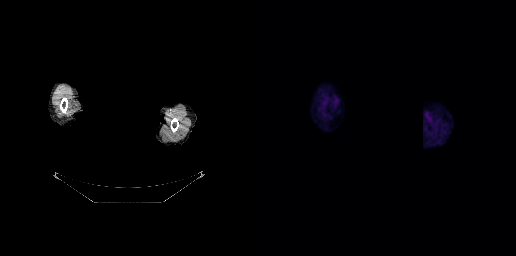
{"image_size":[516,256],"boxes_on":"pet_panel","coord_format":"x0,y0,x1,y1","psma_avid_lesions":false,"redaction":"rectangular block over head set to black","modality":"PSMA PET/CT","view":"axial","tracer":"18F-PSMA"}